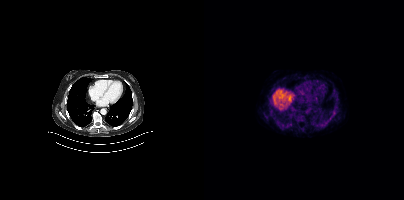
{"modality":"PSMA PET/CT","view":"axial","tracer":"18F-PSMA","image_size":[404,200],"boxes_on":"pet_panel","coord_format":"x0,y0,x1,y1","psma_avid_lesions":false}